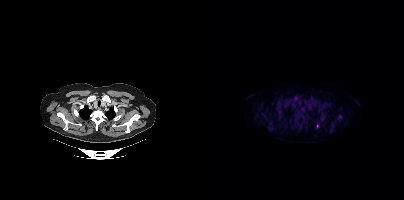
Coordinates are pixels of the whole 404×200 image, on the PET (right) panel. (showing 11 of 13 foci) PSMA-avid tumor lesion bounding boxes (x1, y1, x2, y2): x1=276 y1=107 x2=279 y2=111 / x1=300 y1=113 x2=304 y2=118 / x1=310 y1=96 x2=313 y2=100 / x1=285 y1=101 x2=288 y2=105 / x1=332 y1=126 x2=334 y2=130. Small PSMA-avid foci (2 to 4 PET voxels across) near (center x, center y): (295, 97) / (322, 117) / (325, 114) / (317, 125) / (321, 107) / (296, 118). Left: CT. Right: PSMA PET, same axial level, [18F]PSMA-1007 tracer. Acquired on Siemens Biograph mCT Flow 20. Slice position z = -799 mm.